modality: PSMA PET/CT | tracer: 68Ga | view: axial
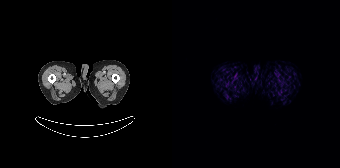
This slice has no annotated PSMA-avid lesion.